Technique: Paired axial CT (left) and PSMA PET (right), 18F-PSMA tracer. PET matrix 200×200, 4.1 mm in-plane voxel size.
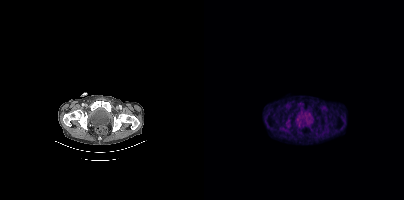
Findings: Coordinates are pixels of the whole 404×200 image, on the PET (right) panel. PSMA-avid tumor lesion bounding box (x0, y0)-(x1, y1): (286, 120)-(289, 125).